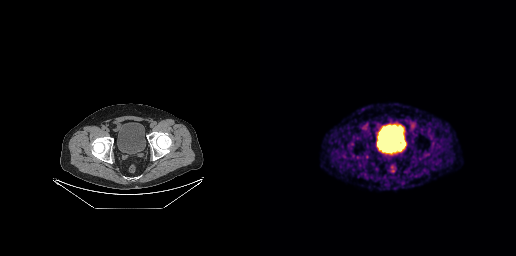
Paired axial CT (left) and PSMA PET (right), 68Ga tracer. Slice position z = -822 mm. PET matrix 256×256, 2.7 mm in-plane voxel size. This slice has no annotated PSMA-avid lesion.